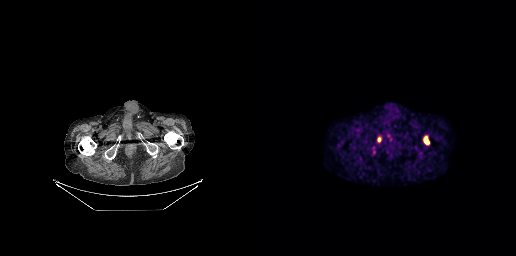
Coordinates are pixels of the whole 516×256 image, on the PET (right) panel. PSMA-avid tumor lesion bounding box (x0,y0,x1,y1): [423,136,429,144]. Small PSMA-avid focus (2 to 4 PET voxels across) near (center x, center y): (379, 137).